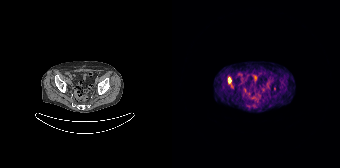
Coordinates are pixels of the whole 340×168 image, on the PET (right) panel. PSMA-avid tumor lesion bounding boxes:
| # | x0 | y0 | x1 | y1 |
|---|---|---|---|---|
| 1 | 228 | 77 | 231 | 83 |
| 2 | 267 | 83 | 268 | 87 |
Paired axial CT (left) and PSMA PET (right), 68Ga tracer. Slice 45 of 165. PET matrix 168×168, 4.1 mm in-plane voxel size.